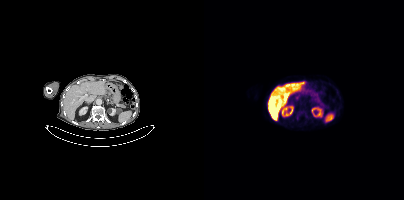
- Two-panel axial: CT | PSMA PET, [18F]PSMA-1007 tracer
- acquired on Siemens Biograph mCT Flow 20
- slice position z = -1188 mm
- PET matrix 200×200, 4.1 mm in-plane voxel size
Findings: Only PSMA-avid lesion pieces thinner than 2 PET voxels on this slice (not listed).